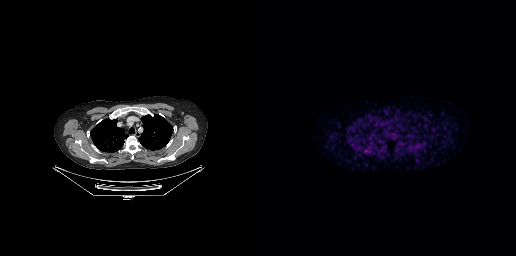
Paired axial CT (left) and PSMA PET (right), [68Ga]Ga-PSMA-11 tracer. Slice position z = -352 mm. Negative for PSMA-avid disease on this slice.